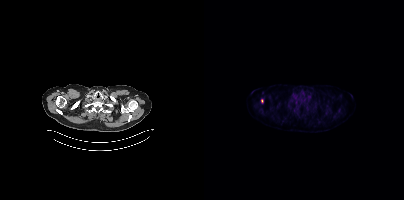
Technique: Left: CT. Right: PSMA PET, same axial level, [18F]PSMA-1007 tracer. slice position z = -926 mm.
Findings: Coordinates are pixels of the whole 404×200 image, on the PET (right) panel. Small PSMA-avid focus (2 to 4 PET voxels across) near (center x, center y): (262, 100).